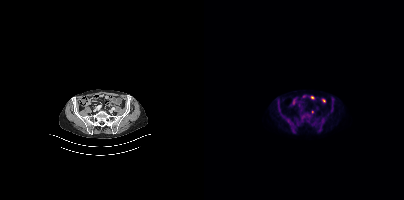
{"modality":"PSMA PET/CT","view":"axial","tracer":"[18F]PSMA-1007","image_size":[404,200],"boxes_on":"pet_panel","coord_format":"x0,y0,x1,y1","partial":true,"lesion_bboxes":[]}